Left: CT. Right: PSMA PET, same axial level, 18F tracer. Acquired on Siemens Biograph mCT Flow 20.
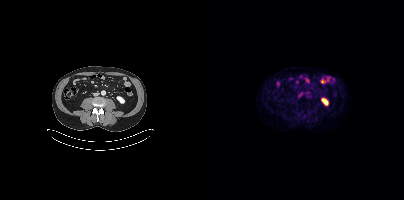
Coordinates are pixels of the whole 404×200 image, on the PET (right) panel. Small PSMA-avid focus (2 to 4 PET voxels across) near (center x, center y): (300, 93).